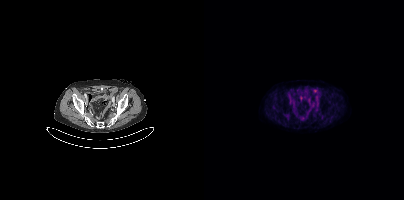
No PSMA-avid tumor lesions on this slice. Two-panel axial: CT | PSMA PET, [18F]PSMA-1007 tracer. PET matrix 200×200, 4.1 mm in-plane voxel size.